- Paired axial CT (left) and PSMA PET (right), 68Ga tracer
- slice 46 of 165
- PET matrix 168×168, 4.1 mm in-plane voxel size
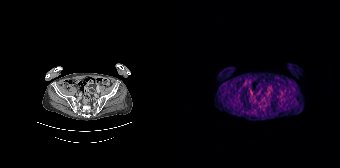
Findings: No tumor lesions annotated on this slice.